modality: PSMA PET/CT | tracer: 18F | view: axial | PET matrix: 200×200
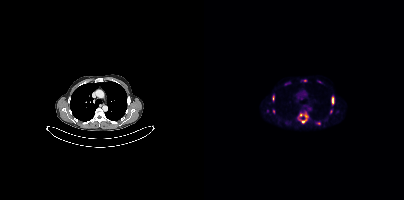
Coordinates are pixels of the whole 404×200 image, on the PET (right) panel. PSMA-avid tumor lesion bounding boxes (x1, y1, x2, y2): x1=297 y1=111 x2=308 y2=123 | x1=331 y1=95 x2=334 y2=105 | x1=272 y1=95 x2=274 y2=101 | x1=285 y1=82 x2=290 y2=85. Small PSMA-avid foci (2 to 4 PET voxels across) near (center x, center y): (331, 111) | (318, 123) | (305, 80) | (273, 111) | (319, 81) | (267, 110).